- Left: CT. Right: PSMA PET, same axial level, 68Ga tracer
- acquired on Siemens Biograph mCT Flow 20
- slice position z = -974 mm
- PET matrix 200×200, 4.1 mm in-plane voxel size
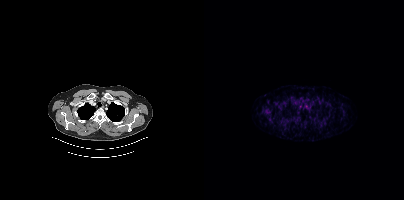
Findings: Negative for PSMA-avid disease on this slice.